Paired axial CT (left) and PSMA PET (right), 18F tracer.
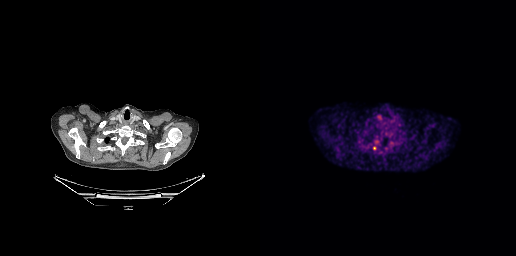
Coordinates are pixels of the whole 516×256 image, on the PET (right) panel. Small PSMA-avid focus (2 to 4 PET voxels across) near (center x, center y): (374, 147).